Left: CT. Right: PSMA PET, same axial level, [18F]PSMA-1007 tracer. Acquired on Siemens Biograph mCT Flow 20.
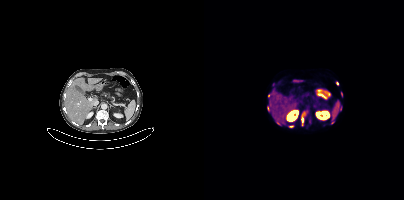
Coordinates are pixels of the whole 404×200 image, on the PET (right) panel. PSMA-avid tumor lesion bounding boxes (partial; 1 more focus not listed):
| # | x0 | y0 | x1 | y1 |
|---|---|---|---|---|
| 1 | 301 | 112 | 305 | 122 |
Small PSMA-avid foci (2 to 4 PET voxels across) near (center x, center y): (341, 93); (332, 122); (291, 126); (337, 83); (268, 108); (340, 107); (278, 123).